Privacy masking over the head, with the pixels inside a rectangle set to black. Left: CT. Right: PSMA PET, same axial level, 18F tracer. Slice position z = -516 mm. PET matrix 168×168, 4.1 mm in-plane voxel size.
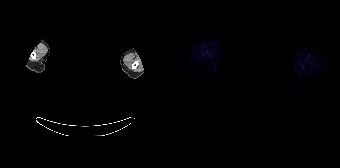
Negative for PSMA-avid disease on this slice.